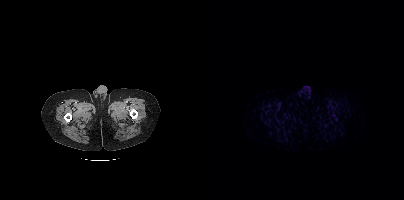
modality: PSMA PET/CT | tracer: 68Ga | view: axial
No tumor lesions annotated on this slice.